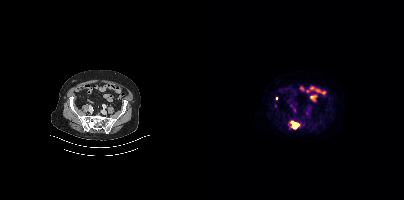
Findings: Coordinates are pixels of the whole 404×200 image, on the PET (right) panel. PSMA-avid tumor lesion bounding box (x0, y0)-(x1, y1): (290, 121)-(299, 129). Small PSMA-avid focus (2 to 4 PET voxels across) near (center x, center y): (276, 98).
- Left: CT. Right: PSMA PET, same axial level, 18F tracer
- slice 129 of 405
- PET matrix 200×200, 4.1 mm in-plane voxel size